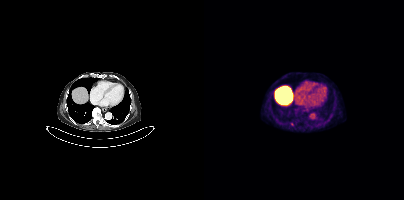
Coordinates are pixels of the whole 404×200 image, on the PET (right) panel. Small PSMA-avid focus (2 to 4 PET voxels across) near (center x, center y): (292, 124).